modality: PSMA PET/CT | tracer: 18F | view: axial | PET matrix: 256×256
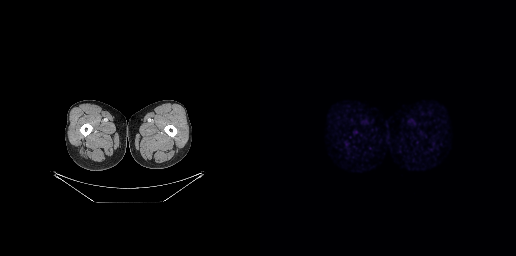
No PSMA-avid tumor lesions on this slice.